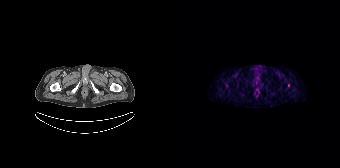
Coordinates are pixels of the whole 340×168 image, on the PET (right) panel. Small PSMA-avid focus (2 to 4 PET voxels across) near (center x, center y): (288, 85). Two-panel axial: CT | PSMA PET, [68Ga]Ga-PSMA-11 tracer. Slice 36 of 195. PET matrix 168×168, 4.1 mm in-plane voxel size.